- Paired axial CT (left) and PSMA PET (right), 18F tracer
- PET matrix 200×200, 4.1 mm in-plane voxel size
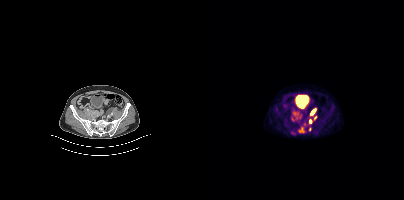
Findings: Coordinates are pixels of the whole 404×200 image, on the PET (right) panel. (showing 6 of 7 foci) PSMA-avid tumor lesion bounding boxes (x0, y0)-(x1, y1): (291, 113)-(296, 120) / (299, 127)-(304, 132) / (311, 109)-(315, 114) / (291, 132)-(295, 134). Small PSMA-avid foci (2 to 4 PET voxels across) near (center x, center y): (310, 121) / (309, 129).